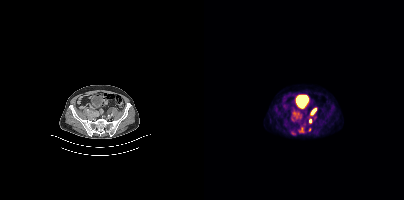
modality: PSMA PET/CT | tracer: [18F]PSMA-1007 | view: axial | PET matrix: 200×200
Coordinates are pixels of the whole 404×200 image, on the PET (right) panel. (showing 5 of 6 foci) PSMA-avid tumor lesion bounding boxes (x0, y0)-(x1, y1): (291, 113)-(295, 119) / (300, 127)-(303, 132) / (291, 131)-(295, 134) / (312, 109)-(315, 113). Small PSMA-avid focus (2 to 4 PET voxels across) near (center x, center y): (310, 121).